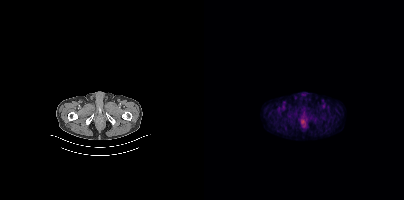
Paired axial CT (left) and PSMA PET (right), 18F-PSMA tracer. PET matrix 200×200, 4.1 mm in-plane voxel size. No PSMA-avid tumor lesions on this slice.